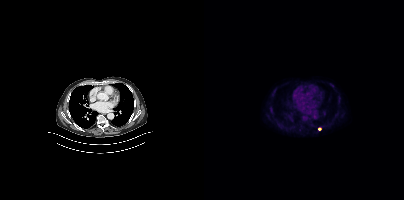
{"modality":"PSMA PET/CT","view":"axial","tracer":"18F-PSMA","image_size":[404,200],"boxes_on":"pet_panel","coord_format":"x0,y0,x1,y1","lesion_bboxes":[],"small_foci_centers":[[319,128]]}